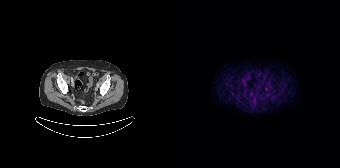
- Left: CT. Right: PSMA PET, same axial level, [68Ga]Ga-PSMA-11 tracer
- slice 39 of 165
- PET matrix 168×168, 4.1 mm in-plane voxel size
Findings: This slice has no annotated PSMA-avid lesion.